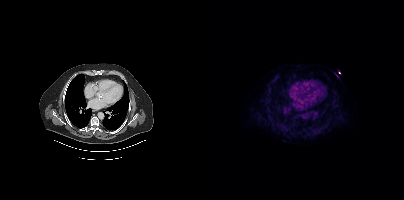
No tumor lesions annotated on this slice. Left: CT. Right: PSMA PET, same axial level, [18F]PSMA-1007 tracer. Acquired on Siemens Biograph mCT Flow 20. Slice 293 of 435.